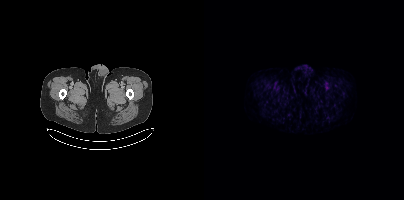
No tumor lesions annotated on this slice. Left: CT. Right: PSMA PET, same axial level, 18F tracer. Slice position z = -809 mm.